Technique: Two-panel axial: CT | PSMA PET, 18F tracer. slice position z = 90 mm. PET matrix 200×200, 4.1 mm in-plane voxel size.
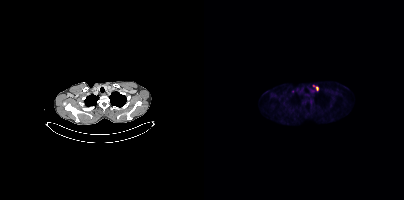
Findings: Coordinates are pixels of the whole 404×200 image, on the PET (right) panel. PSMA-avid tumor lesion bounding box (x0, y0)-(x1, y1): (313, 85)-(317, 89).